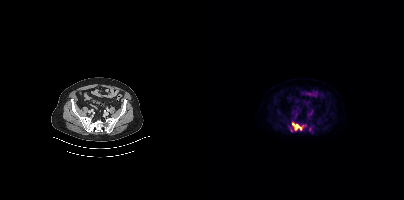
Paired axial CT (left) and PSMA PET (right), 18F-PSMA tracer. Acquired on Siemens Biograph mCT Flow 20. Slice position z = -694 mm. Coordinates are pixels of the whole 404×200 image, on the PET (right) panel. (showing 2 of 4 foci) PSMA-avid tumor lesion bounding boxes (x1, y1, x2, y2): x1=292 y1=122 x2=303 y2=130; x1=309 y1=127 x2=311 y2=131.